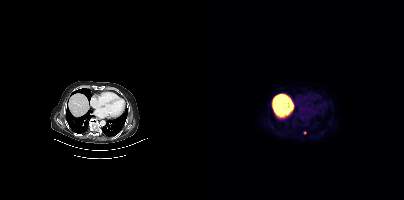
Coordinates are pixels of the whole 404×200 image, on the PET (right) panel. Small PSMA-avid focus (2 to 4 PET voxels across) near (center x, center y): (305, 132).